- Two-panel axial: CT | PSMA PET, [18F]PSMA-1007 tracer
- acquired on Siemens Biograph mCT Flow 20
- slice 129 of 403
- PET matrix 200×200, 4.1 mm in-plane voxel size
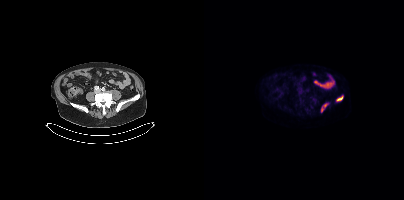
Findings: Coordinates are pixels of the whole 404×200 image, on the PET (right) panel. PSMA-avid tumor lesion bounding boxes (x0,y0,x1,y1): [321,103,328,112]; [336,95,343,101].